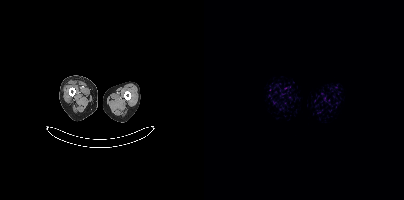
- Left: CT. Right: PSMA PET, same axial level, 18F tracer
- acquired on Siemens Biograph mCT Flow 20
- slice position z = -924 mm
- PET matrix 200×200, 4.1 mm in-plane voxel size
Findings: No PSMA-avid tumor lesions on this slice.